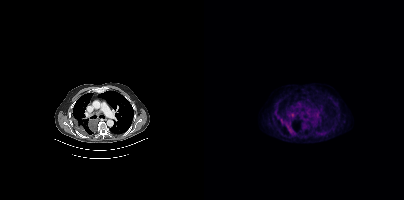
Coordinates are pixels of the whole 404×200 image, on the PET (right) panel. PSMA-avid tumor lesion bounding boxes (x0, y0)-(x1, y1): (286, 123)-(293, 133) | (280, 119)-(285, 125) | (290, 113)-(296, 117).
modality: PSMA PET/CT | tracer: [18F]PSMA-1007 | view: axial